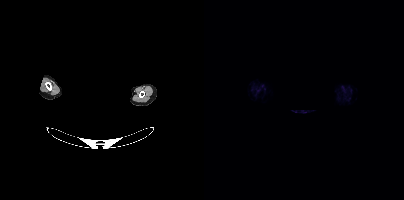
- Two-panel axial: CT | PSMA PET, 18F tracer
- de-identified by setting a box covering the face to black before release
Findings: No PSMA-avid tumor lesions on this slice.